Two-panel axial: CT | PSMA PET, 18F-PSMA tracer. PET matrix 200×200, 4.1 mm in-plane voxel size.
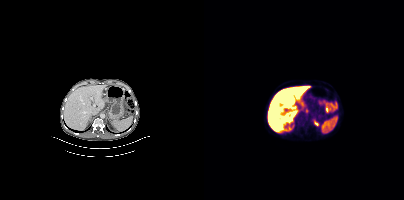
Coordinates are pixels of the whole 404×200 image, on the PET (right) panel. PSMA-avid tumor lesion bounding box (x0,y0,x1,y1): [305,108,308,112].